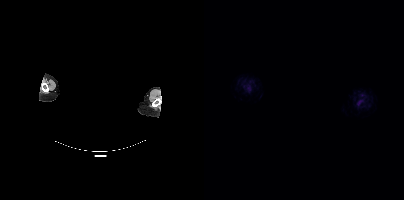
Head region blanked for anonymization (face removed).
This slice has no annotated PSMA-avid lesion.